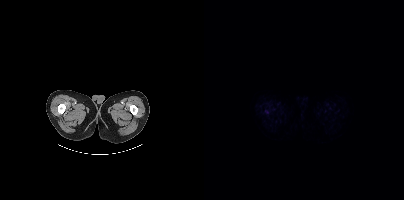
{"modality":"PSMA PET/CT","view":"axial","tracer":"18F-PSMA","image_size":[404,200],"boxes_on":"pet_panel","coord_format":"x0,y0,x1,y1","psma_avid_lesions":false}